Left: CT. Right: PSMA PET, same axial level, 18F tracer. Acquired on Siemens Biograph mCT Flow 20. Slice 109 of 387.
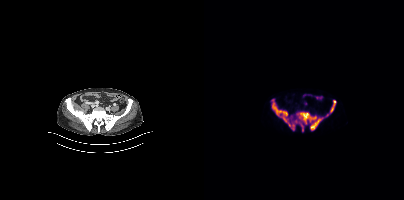
Coordinates are pixels of the whole 404×200 image, on the PET (right) panel. PSMA-avid tumor lesion bounding boxes (x0,y0,x1,y1): [272,99,322,131], [330,100,335,112]. Small PSMA-avid focus (2 to 4 PET voxels across) near (center x, center y): (327, 115).